Two-panel axial: CT | PSMA PET, 68Ga-PSMA tracer. Acquired on Siemens Biograph mCT Flow 20. Slice 291 of 405. PET matrix 200×200, 4.1 mm in-plane voxel size.
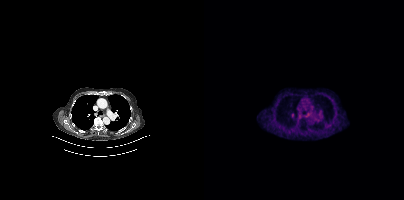
Only PSMA-avid lesion pieces thinner than 2 PET voxels on this slice (not listed).